- Paired axial CT (left) and PSMA PET (right), 18F-PSMA tracer
- PET matrix 168×168, 4.1 mm in-plane voxel size
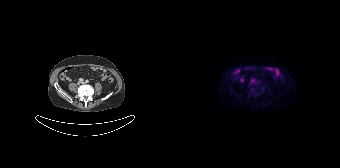
Findings: Negative for PSMA-avid disease on this slice.